Left: CT. Right: PSMA PET, same axial level, 18F tracer. Acquired on Siemens Biograph mCT Flow 20. PET matrix 200×200, 4.1 mm in-plane voxel size.
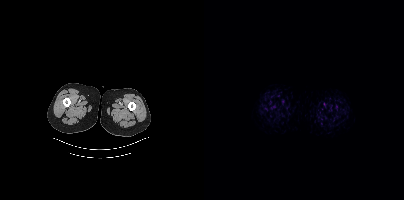
This slice has no annotated PSMA-avid lesion.